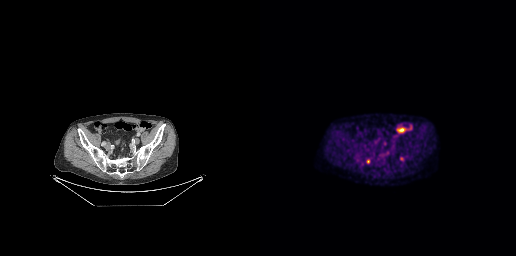
Two-panel axial: CT | PSMA PET, [18F]PSMA-1007 tracer. Slice 89 of 263. PET matrix 256×256, 2.7 mm in-plane voxel size. Coordinates are pixels of the whole 516×256 image, on the PET (right) panel. PSMA-avid tumor lesion bounding boxes (x1, y1, x2, y2): x1=400 y1=157 x2=404 y2=161 | x1=361 y1=162 x2=363 y2=166. Small PSMA-avid focus (2 to 4 PET voxels across) near (center x, center y): (368, 161).